- Two-panel axial: CT | PSMA PET, 18F-PSMA tracer
- PET matrix 200×200, 4.1 mm in-plane voxel size
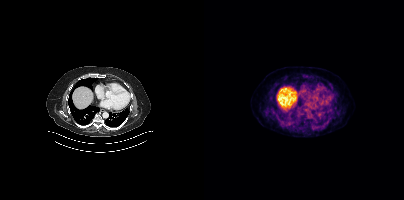
Findings: Negative for PSMA-avid disease on this slice.